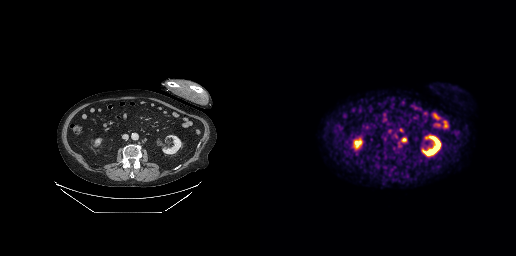
Two-panel axial: CT | PSMA PET, 18F-PSMA tracer. Slice position z = -474 mm. PET matrix 256×256, 2.7 mm in-plane voxel size.
Coordinates are pixels of the whole 516×256 image, on the PET (right) panel. PSMA-avid tumor lesion bounding boxes:
| # | x0 | y0 | x1 | y1 |
|---|---|---|---|---|
| 1 | 402 | 138 | 406 | 141 |
Small PSMA-avid focus (2 to 4 PET voxels across) near (center x, center y): (400, 129).